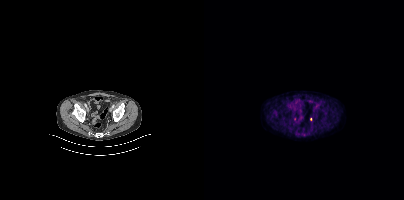
{"image_size":[404,200],"boxes_on":"pet_panel","coord_format":"x0,y0,x1,y1","psma_avid_lesions":false,"modality":"PSMA PET/CT","view":"axial","tracer":"18F"}